Technique: Paired axial CT (left) and PSMA PET (right), 18F tracer. slice position z = -701 mm. PET matrix 200×200, 4.1 mm in-plane voxel size.
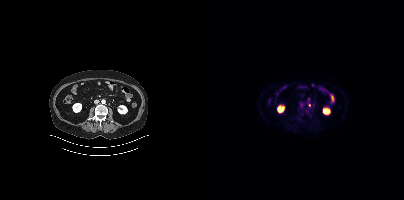
Findings: Coordinates are pixels of the whole 404×200 image, on the PET (right) panel. Small PSMA-avid focus (2 to 4 PET voxels across) near (center x, center y): (309, 104).